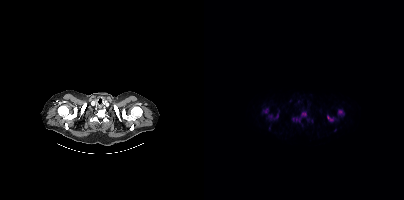
Paired axial CT (left) and PSMA PET (right), 18F-PSMA tracer. PET matrix 200×200, 4.1 mm in-plane voxel size. Coordinates are pixels of the whole 404×200 image, on the PET (right) panel. (showing 6 of 10 foci) PSMA-avid tumor lesion bounding boxes (x0,y0,x1,y1): [296,112,306,121]; [268,113,278,120]; [327,115,334,121]; [338,110,344,115]; [263,108,268,113]. Small PSMA-avid focus (2 to 4 PET voxels across) near (center x, center y): (293, 119).